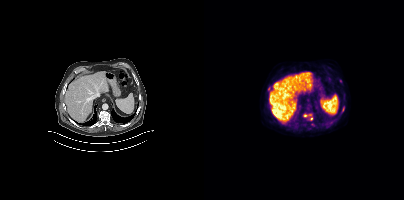
Coordinates are pixels of the whole 404×200 image, on the PET (right) panel. PSMA-avid tumor lesion bounding boxes:
| # | x0 | y0 | x1 | y1 |
|---|---|---|---|---|
| 1 | 303 | 114 | 312 | 120 |
| 2 | 268 | 86 | 271 | 91 |
| 3 | 342 | 106 | 344 | 112 |
Small PSMA-avid foci (2 to 4 PET voxels across) near (center x, center y): (312, 124); (340, 80).
Paired axial CT (left) and PSMA PET (right), 18F tracer. Slice 236 of 411.